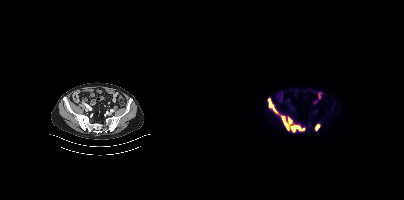
- Paired axial CT (left) and PSMA PET (right), 18F tracer
- acquired on Siemens Biograph mCT Flow 20
- slice 122 of 423
- PET matrix 200×200, 4.1 mm in-plane voxel size
Findings: Coordinates are pixels of the whole 404×200 image, on the PET (right) panel. PSMA-avid tumor lesion bounding boxes (x0,y0,x1,y1): [268,98,304,131] [316,124,319,129].